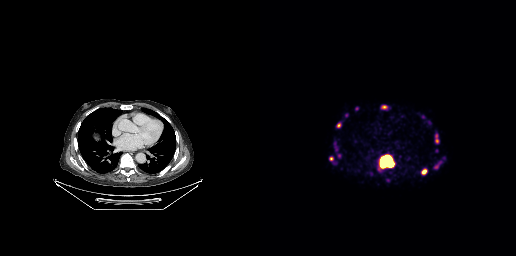
- Left: CT. Right: PSMA PET, same axial level, 68Ga tracer
- acquired on GE Discovery 690
- slice position z = -423 mm
Findings: Coordinates are pixels of the whole 516×256 image, on the PET (right) panel. (showing 7 of 9 foci) PSMA-avid tumor lesion bounding boxes (x0, y0)-(x1, y1): (381, 155)-(393, 167); (421, 169)-(426, 174). Small PSMA-avid foci (2 to 4 PET voxels across) near (center x, center y): (439, 162); (338, 125); (346, 115); (437, 141); (436, 135).